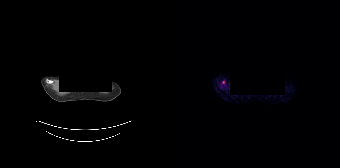
{"image_size":[340,168],"boxes_on":"pet_panel","coord_format":"x0,y0,x1,y1","lesion_bboxes":[],"small_foci_centers":[[223,82]],"deidentification":"facial region redacted","modality":"PSMA PET/CT","view":"axial","tracer":"68Ga-PSMA"}